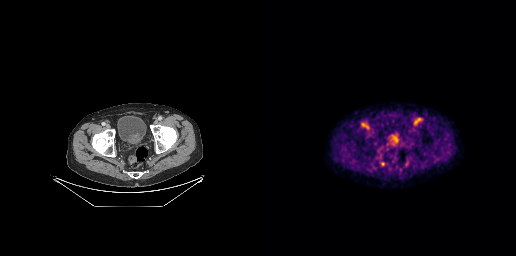
modality: PSMA PET/CT | tracer: [18F]PSMA-1007 | view: axial
Coordinates are pixels of the whole 516×256 image, on the PET (right) panel. PSMA-avid tumor lesion bounding box (x0, y0)-(x1, y1): (380, 162)-(384, 166).